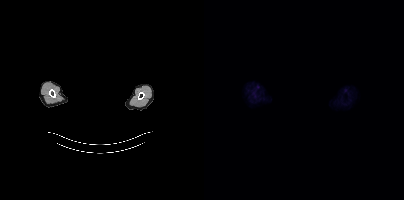
{"modality":"PSMA PET/CT","view":"axial","tracer":"[18F]PSMA-1007","image_size":[404,200],"boxes_on":"pet_panel","coord_format":"x0,y0,x1,y1","psma_avid_lesions":false,"deidentification":"face masked with black rectangle"}